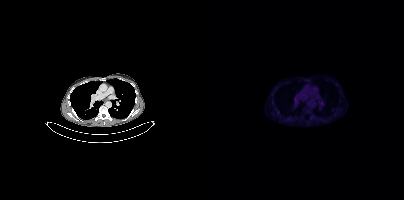
Paired axial CT (left) and PSMA PET (right), 18F-PSMA tracer. Acquired on Siemens Biograph mCT Flow 20. Coordinates are pixels of the whole 404×200 image, on the PET (right) panel. Small PSMA-avid foci (2 to 4 PET voxels across) near (center x, center y): (321, 103) | (278, 111) | (310, 117).